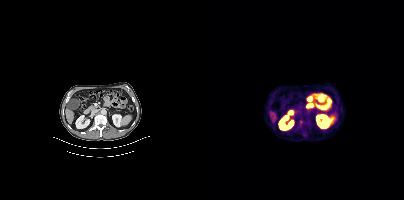
{"modality":"PSMA PET/CT","view":"axial","tracer":"18F-PSMA","image_size":[404,200],"boxes_on":"pet_panel","coord_format":"x0,y0,x1,y1","lesion_bboxes":[[300,116,310,126],[302,132,307,138]]}